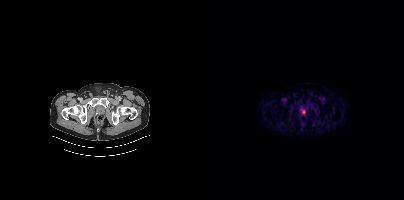
Coordinates are pixels of the whole 404×200 image, on the PET (right) panel. PSMA-avid tumor lesion bounding box (x0,y0,x1,y1): [301,109,305,114].
modality: PSMA PET/CT | tracer: [18F]PSMA-1007 | view: axial | PET matrix: 200×200